Two-panel axial: CT | PSMA PET, [18F]PSMA-1007 tracer. Slice 264 of 454. PET matrix 200×200, 4.1 mm in-plane voxel size.
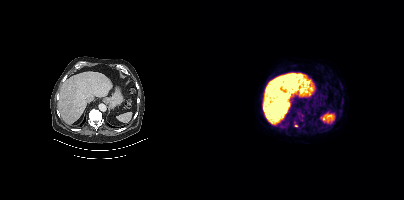
Coordinates are pixels of the whole 404×200 image, on the PET (right) panel. Small PSMA-avid focus (2 to 4 PET voxels across) near (center x, center y): (296, 125).